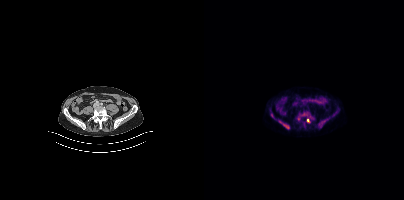
Coordinates are pixels of the whole 404×200 image, on the PET (right) panel. PSMA-avid tumor lesion bounding boxes (x0, y0)-(x1, y1): (298, 112)-(309, 118) / (318, 119)-(326, 127) / (279, 120)-(289, 129). Small PSMA-avid focus (2 to 4 PET voxels across) near (center x, center y): (308, 120). Left: CT. Right: PSMA PET, same axial level, 18F-PSMA tracer. Acquired on Siemens Biograph mCT Flow 20. PET matrix 200×200, 4.1 mm in-plane voxel size.